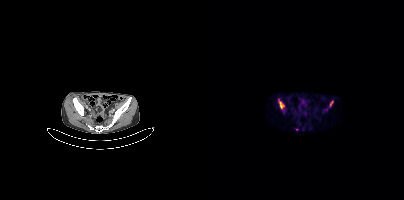
Findings: Coordinates are pixels of the whole 404×200 image, on the PET (right) panel. (showing 3 of 4 foci) PSMA-avid tumor lesion bounding boxes (x1, y1, x2, y2): x1=279 y1=101 x2=284 y2=108 | x1=330 y1=101 x2=333 y2=106. Small PSMA-avid focus (2 to 4 PET voxels across) near (center x, center y): (296, 129).
Technique: Paired axial CT (left) and PSMA PET (right), [68Ga]Ga-PSMA-11 tracer. acquired on Siemens Biograph mCT Flow 20. slice position z = -1057 mm.